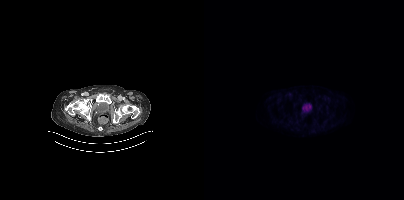
No PSMA-avid tumor lesions on this slice.